Paired axial CT (left) and PSMA PET (right), [18F]PSMA-1007 tracer. Acquired on Siemens Biograph mCT Flow 20. Slice 259 of 963.
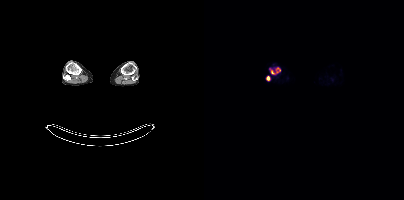
Coordinates are pixels of the whole 404×200 image, on the PET (right) panel. PSMA-avid tumor lesion bounding boxes (x0, y0)-(x1, y1): (276, 68)-(280, 72) | (267, 76)-(269, 80). Small PSMA-avid focus (2 to 4 PET voxels across) near (center x, center y): (272, 71).